Two-panel axial: CT | PSMA PET, 68Ga tracer. PET matrix 168×168, 4.1 mm in-plane voxel size.
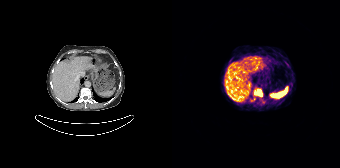
Coordinates are pixels of the whole 340×168 image, on the PET (right) panel. PSMA-avid tumor lesion bounding boxes (partial; 1 more focus not listed):
| # | x0 | y0 | x1 | y1 |
|---|---|---|---|---|
| 1 | 254 | 89 | 262 | 96 |